Technique: Paired axial CT (left) and PSMA PET (right), [18F]PSMA-1007 tracer. acquired on Siemens Biograph mCT Flow 20. PET matrix 200×200, 4.1 mm in-plane voxel size.
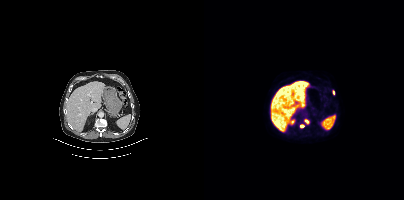
Findings: Coordinates are pixels of the whole 404×200 image, on the PET (right) panel. PSMA-avid tumor lesion bounding box (x0, y0)-(x1, y1): (300, 125)-(304, 127). Small PSMA-avid foci (2 to 4 PET voxels across) near (center x, center y): (306, 121) | (333, 92).